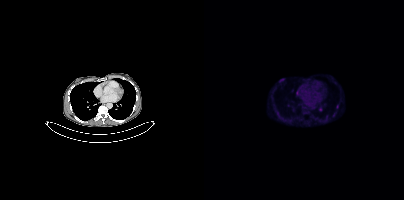
Coordinates are pixels of the whole 404×200 image, on the PET (right) panel. (showing 2 of 4 foci) Small PSMA-avid foci (2 to 4 PET voxels across) near (center x, center y): (337, 106) | (297, 92).